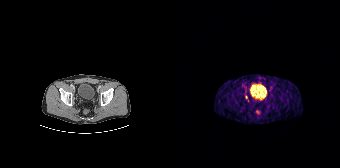
- Paired axial CT (left) and PSMA PET (right), [68Ga]Ga-PSMA-11 tracer
- slice 54 of 195
Findings: Coordinates are pixels of the whole 340×168 image, on the PET (right) panel. Small PSMA-avid focus (2 to 4 PET voxels across) near (center x, center y): (246, 97).